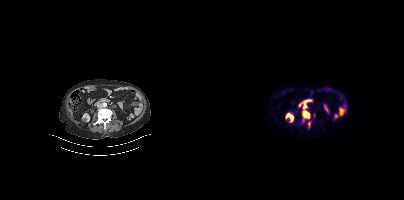
{"modality":"PSMA PET/CT","view":"axial","tracer":"68Ga","image_size":[404,200],"boxes_on":"pet_panel","coord_format":"x0,y0,x1,y1","lesion_bboxes":[[302,103,310,118],[308,122,310,127]],"small_foci_centers":[[295,111],[303,120]]}